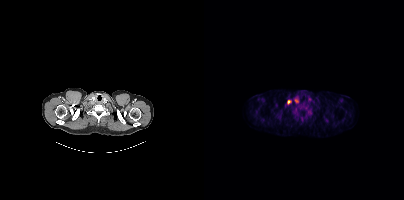
Left: CT. Right: PSMA PET, same axial level, 18F-PSMA tracer. Slice position z = -883 mm. Coordinates are pixels of the whole 404×200 image, on the PET (right) panel. PSMA-avid tumor lesion bounding box (x0,y0,x1,y1): [287,100,291,104]. Small PSMA-avid focus (2 to 4 PET voxels across) near (center x, center y): (296, 101).